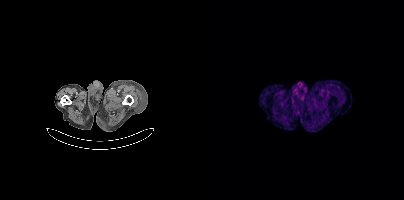
No PSMA-avid tumor lesions on this slice.